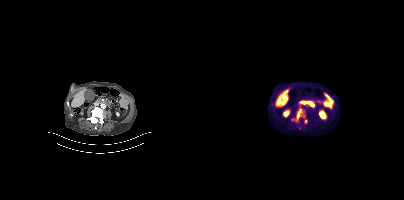
Findings: Coordinates are pixels of the whole 404×200 image, on the PET (right) panel. PSMA-avid tumor lesion bounding box (x0,y0,x1,y1): [292,116,307,124]. Small PSMA-avid focus (2 to 4 PET voxels across) near (center x, center y): (299, 127).
- Paired axial CT (left) and PSMA PET (right), 18F-PSMA tracer
- PET matrix 200×200, 4.1 mm in-plane voxel size